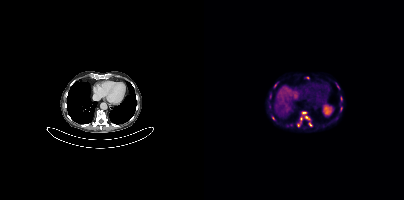
Paired axial CT (left) and PSMA PET (right), [18F]PSMA-1007 tracer. Acquired on Siemens Biograph mCT Flow 20. Slice position z = 78 mm. PET matrix 200×200, 4.1 mm in-plane voxel size. Coordinates are pixels of the whole 404×200 image, on the PET (right) panel. (showing 10 of 11 foci) PSMA-avid tumor lesion bounding boxes (x0,y0,x1,y1): [305,116,310,119], [302,111,306,114]. Small PSMA-avid foci (2 to 4 PET voxels across) near (center x, center y): (310, 124), (301, 118), (298, 125), (273, 118), (341, 108), (341, 98), (275, 85), (307, 77).